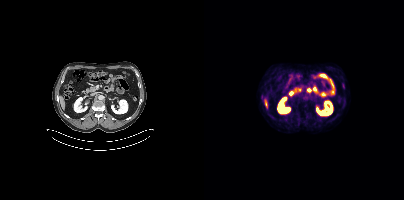
No tumor lesions annotated on this slice.